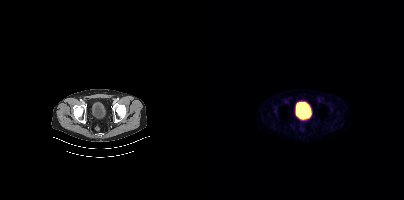
This slice has no annotated PSMA-avid lesion. Two-panel axial: CT | PSMA PET, 68Ga tracer. PET matrix 200×200, 4.1 mm in-plane voxel size.